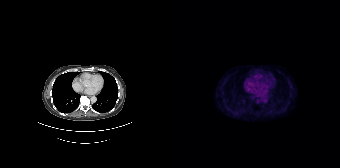
Two-panel axial: CT | PSMA PET, 18F tracer. Slice 95 of 165. PET matrix 168×168, 4.1 mm in-plane voxel size. This slice has no annotated PSMA-avid lesion.